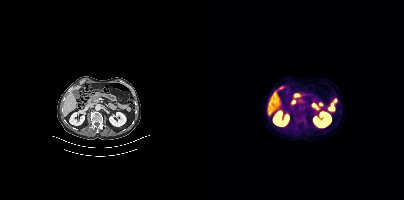
Paired axial CT (left) and PSMA PET (right), 18F-PSMA tracer. Acquired on Siemens Biograph mCT Flow 20. PET matrix 200×200, 4.1 mm in-plane voxel size. No PSMA-avid tumor lesions on this slice.